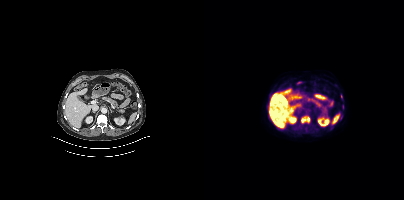
Coordinates are pixels of the whole 404×200 image, on the PET (right) panel. PSMA-avid tumor lesion bounding boxes (x0, y0)-(x1, y1): (301, 116)-(310, 123) | (342, 105)-(343, 109). Small PSMA-avid foci (2 to 4 PET voxels across) near (center x, center y): (341, 96) | (306, 130). Paired axial CT (left) and PSMA PET (right), [18F]PSMA-1007 tracer. Slice position z = -1210 mm. PET matrix 200×200, 4.1 mm in-plane voxel size.